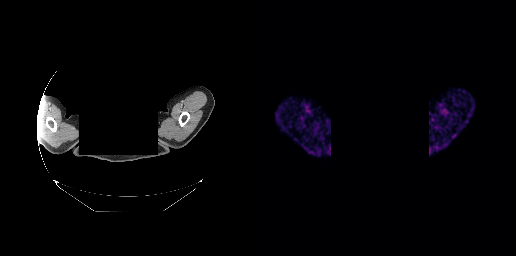
This slice has no annotated PSMA-avid lesion.
redaction: facial region redacted | modality: PSMA PET/CT | tracer: [68Ga]Ga-PSMA-11 | view: axial | PET matrix: 256×256